Left: CT. Right: PSMA PET, same axial level, 18F-PSMA tracer. Acquired on Siemens Biograph mCT Flow 20.
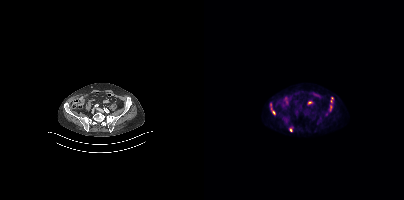
Coordinates are pixels of the whole 404×200 image, on the PET (right) panel. PSMA-avid tumor lesion bounding boxes:
| # | x0 | y0 | x1 | y1 |
|---|---|---|---|---|
| 1 | 329 | 97 | 333 | 111 |
| 2 | 270 | 103 | 275 | 114 |
| 3 | 289 | 127 | 292 | 131 |